Technique: Two-panel axial: CT | PSMA PET, [68Ga]Ga-PSMA-11 tracer. acquired on GE Discovery 690.
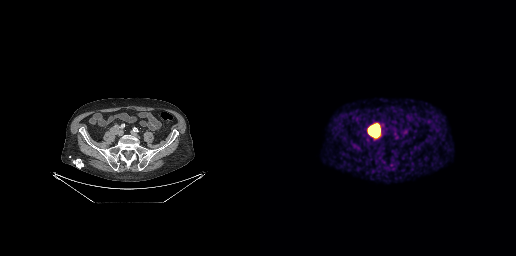
Findings: Coordinates are pixels of the whole 516×256 image, on the PET (right) panel. PSMA-avid tumor lesion bounding box (x0, y0)-(x1, y1): (370, 126)-(378, 135).